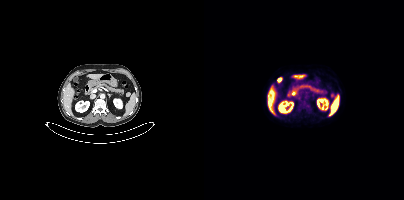
{"modality":"PSMA PET/CT","view":"axial","tracer":"18F","image_size":[404,200],"boxes_on":"pet_panel","coord_format":"x0,y0,x1,y1","lesion_bboxes":[],"small_foci_centers":[[332,95]]}